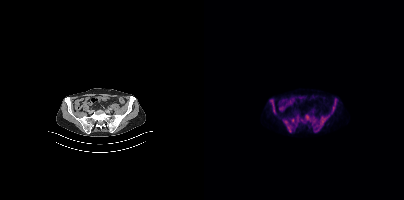
Technique: Paired axial CT (left) and PSMA PET (right), 18F tracer.
Findings: Coordinates are pixels of the whole 404×200 image, on the PET (right) panel. (showing 5 of 6 foci) PSMA-avid tumor lesion bounding boxes (x0,y0,x1,y1): [283,120,292,132] [320,117,325,124] [273,109,275,113] [307,115,308,119]. Small PSMA-avid focus (2 to 4 PET voxels across) near (center x, center y): (333, 108).